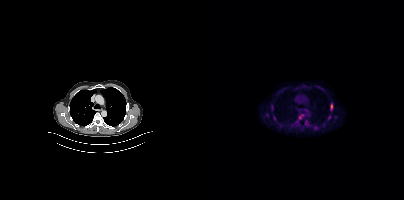
{"modality":"PSMA PET/CT","view":"axial","tracer":"18F","image_size":[404,200],"boxes_on":"pet_panel","coord_format":"x0,y0,x1,y1","partial":true,"lesion_bboxes":[[330,102,333,111],[314,126,318,129],[307,120,309,126],[271,105,272,110]],"small_foci_centers":[[329,117],[274,118],[267,114],[323,124]]}